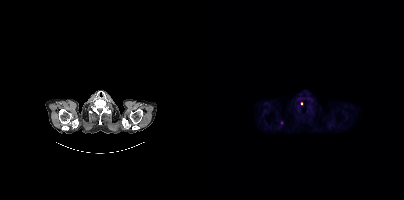
Coordinates are pixels of the whole 404×200 image, on the PET (right) panel. Small PSMA-avid focus (2 to 4 PET voxels across) near (center x, center y): (301, 103).